Technique: Paired axial CT (left) and PSMA PET (right), 18F tracer. slice 399 of 401. PET matrix 200×200, 4.1 mm in-plane voxel size.
Note: A rectangular block over the head has been blanked out for de-identification.
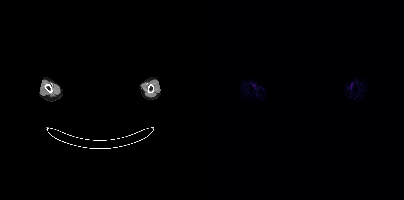
Findings: No tumor lesions annotated on this slice.